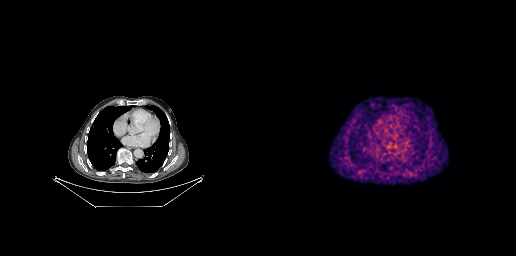
{"modality":"PSMA PET/CT","view":"axial","tracer":"[68Ga]Ga-PSMA-11","image_size":[516,256],"boxes_on":"pet_panel","coord_format":"x0,y0,x1,y1","psma_avid_lesions":false}